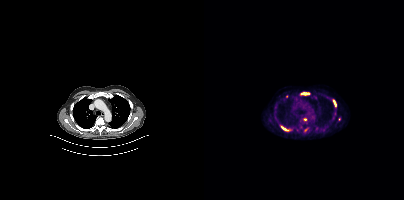
modality: PSMA PET/CT | tracer: 18F-PSMA | view: axial
Coordinates are pixels of the whole 404×200 image, on the PET (right) panel. (showing 6 of 7 foci) PSMA-avid tumor lesion bounding boxes (x0, y0)-(x1, y1): (300, 92)-(309, 95); (280, 125)-(289, 130); (333, 99)-(336, 106). Small PSMA-avid foci (2 to 4 PET voxels across) near (center x, center y): (304, 119); (286, 96); (305, 130).